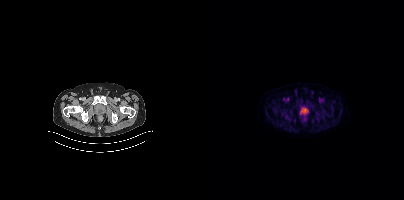
Coordinates are pixels of the whole 404×200 image, on the PET (right) panel. Small PSMA-avid focus (2 to 4 PET voxels across) near (center x, center y): (286, 116). Two-panel axial: CT | PSMA PET, 18F-PSMA tracer. Slice position z = -896 mm. PET matrix 200×200, 4.1 mm in-plane voxel size.